Two-panel axial: CT | PSMA PET, 68Ga tracer. Acquired on Siemens Biograph mCT Flow 20. Slice 74 of 448.
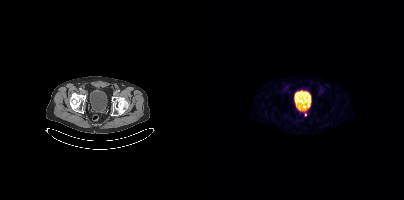
Coordinates are pixels of the whole 404×200 image, on the PET (right) panel. Small PSMA-avid focus (2 to 4 PET voxels across) near (center x, center y): (305, 114).